- Two-panel axial: CT | PSMA PET, 68Ga-PSMA tracer
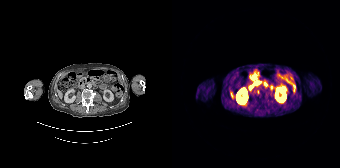
Findings: Only PSMA-avid lesion pieces thinner than 2 PET voxels on this slice (not listed).